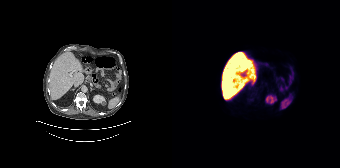
This slice has no annotated PSMA-avid lesion.